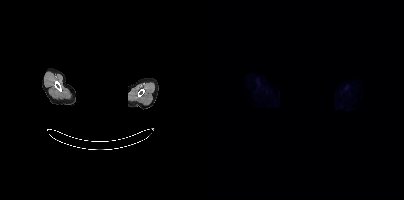
No PSMA-avid tumor lesions on this slice. Left: CT. Right: PSMA PET, same axial level, 18F-PSMA tracer. Acquired on Siemens Biograph mCT Flow 20. PET matrix 200×200, 4.1 mm in-plane voxel size. A rectangle over the head was blacked out to remove identifiable facial features.